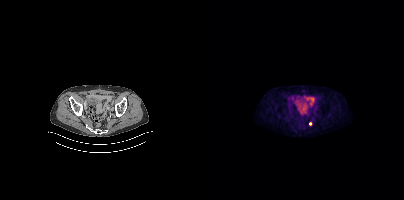
Coordinates are pixels of the whole 404×200 image, on the PET (right) panel. Small PSMA-avid focus (2 to 4 PET voxels across) near (center x, center y): (310, 123).